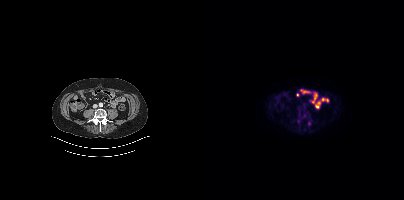
modality: PSMA PET/CT | tracer: [18F]PSMA-1007 | view: axial | PET matrix: 200×200
Coordinates are pixels of the whole 404×200 image, on the PET (right) panel. PSMA-avid tumor lesion bounding box (x1, y1, x2, y2): x1=308 y1=121 x2=311 y2=125. Small PSMA-avid focus (2 to 4 PET voxels across) near (center x, center y): (298, 122).